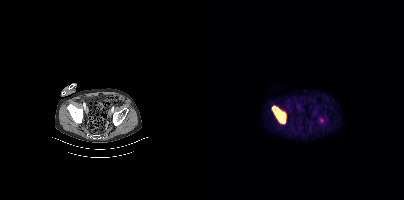
Coordinates are pixels of the whole 404×200 image, on the PET (right) panel. PSMA-avid tumor lesion bounding boxes:
| # | x0 | y0 | x1 | y1 |
|---|---|---|---|---|
| 1 | 271 | 105 | 286 | 124 |
| 2 | 319 | 118 | 323 | 122 |
Paired axial CT (left) and PSMA PET (right), 18F tracer. Slice 105 of 411.